Left: CT. Right: PSMA PET, same axial level, 18F tracer. Slice 168 of 429. PET matrix 200×200, 4.1 mm in-plane voxel size.
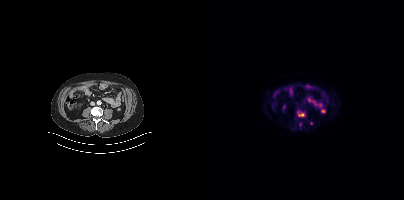
Coordinates are pixels of the whole 404×200 image, on the PET (right) panel. Small PSMA-avid focus (2 to 4 PET voxels across) near (center x, center y): (302, 114).